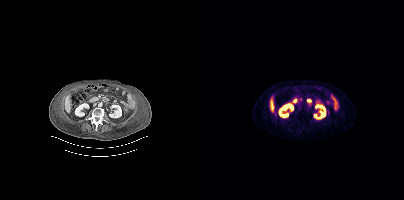
{"image_size":[404,200],"boxes_on":"pet_panel","coord_format":"x0,y0,x1,y1","lesion_bboxes":[],"small_foci_centers":[[299,107]],"modality":"PSMA PET/CT","view":"axial","tracer":"[18F]PSMA-1007"}